Technique: Two-panel axial: CT | PSMA PET, [18F]PSMA-1007 tracer. slice position z = -801 mm.
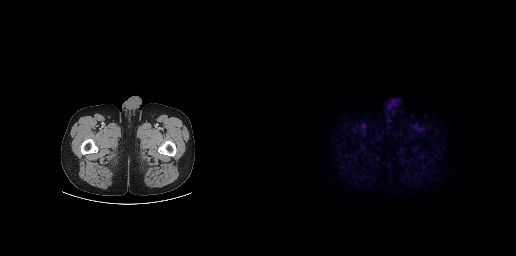
Findings: No tumor lesions annotated on this slice.